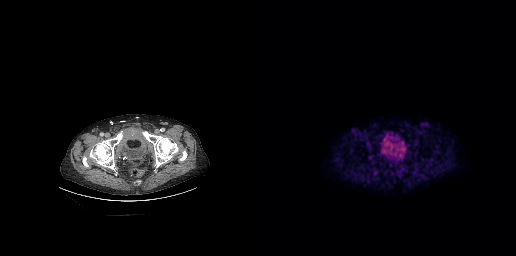
- Paired axial CT (left) and PSMA PET (right), [18F]PSMA-1007 tracer
Findings: No tumor lesions annotated on this slice.